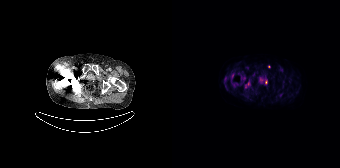
Coordinates are pixels of the whole 340×168 image, on the PET (right) panel. (showing 1 of 2 foci) PSMA-avid tumor lesion bounding box (x0, y0)-(x1, y1): (265, 79)-(267, 84).